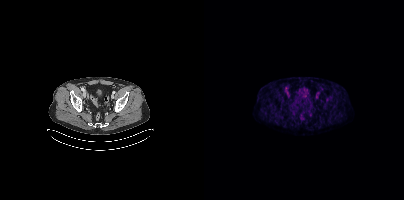
{"image_size":[404,200],"boxes_on":"pet_panel","coord_format":"x0,y0,x1,y1","partial":true,"lesion_bboxes":[],"modality":"PSMA PET/CT","view":"axial","tracer":"18F-PSMA"}